modality: PSMA PET/CT | tracer: 68Ga | view: axial | PET matrix: 168×168
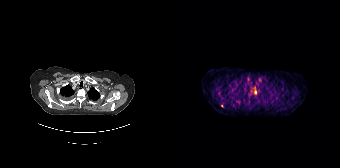
Coordinates are pixels of the whole 340×168 image, on the PET (right) panel. Small PSMA-avid foci (2 to 4 PET voxels across) near (center x, center y): (255, 92); (221, 105).